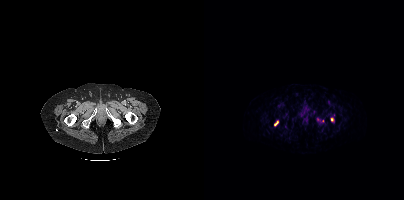
{"modality":"PSMA PET/CT","view":"axial","tracer":"68Ga-PSMA","image_size":[404,200],"boxes_on":"pet_panel","coord_format":"x0,y0,x1,y1","partial":true,"lesion_bboxes":[[274,121,278,125]],"small_foci_centers":[[331,119]]}